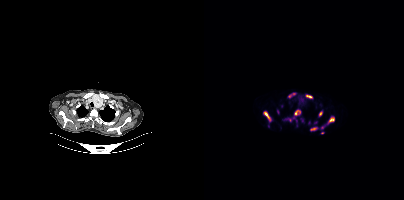
{"modality":"PSMA PET/CT","view":"axial","tracer":"18F","image_size":[404,200],"boxes_on":"pet_panel","coord_format":"x0,y0,x1,y1","partial":true,"lesion_bboxes":[[263,111,271,121],[294,109,300,115],[328,116,334,123],[306,95,312,98],[310,127,316,130],[319,112,322,116]],"small_foci_centers":[[289,96],[290,120],[322,132],[293,93],[322,127]]}